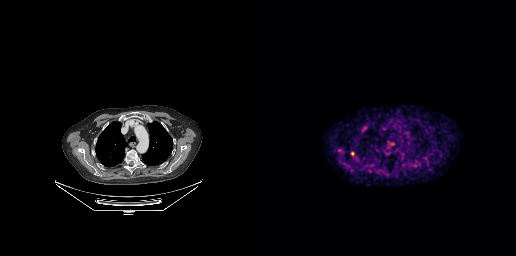
Paired axial CT (left) and PSMA PET (right), 68Ga tracer. Acquired on GE Discovery 690. Slice 207 of 263. PET matrix 256×256, 2.7 mm in-plane voxel size. Coordinates are pixels of the whole 516×256 image, on the PET (right) panel. Small PSMA-avid foci (2 to 4 PET voxels across) near (center x, center y): (352, 153) (340, 150) (364, 127).